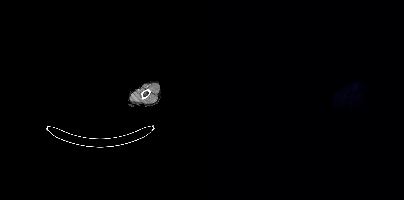
redaction: face masked with black rectangle | modality: PSMA PET/CT | tracer: [18F]PSMA-1007 | view: axial | PET matrix: 200×200
No tumor lesions annotated on this slice.